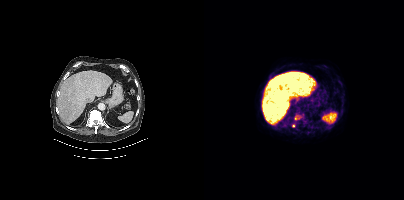
Coordinates are pixels of the whole 404×200 image, on the PET (right) panel. (showing 2 of 3 foci) Small PSMA-avid foci (2 to 4 PET voxels across) near (center x, center y): (295, 118) / (293, 125).